modality: PSMA PET/CT | tracer: [18F]PSMA-1007 | view: axial
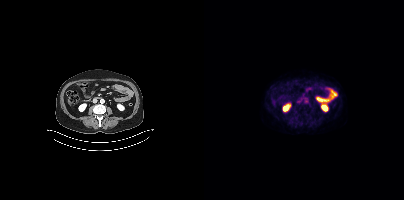
No PSMA-avid tumor lesions on this slice.